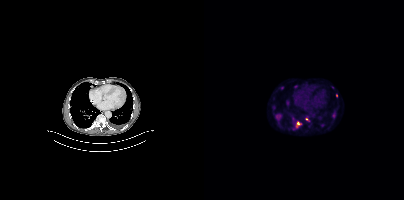
Coordinates are pixels of the whole 404×200 image, on the PET (right) panel. (showing 9 of 11 foci) PSMA-avid tumor lesion bounding boxes (x0,y0,x1,y1): [275,114,281,120]; [295,121,301,127]; [333,113,335,117]. Small PSMA-avid foci (2 to 4 PET voxels across) near (center x, center y): (307, 119); (282, 88); (322, 124); (295, 86); (273, 106); (336, 95).